Left: CT. Right: PSMA PET, same axial level, 18F tracer. Slice position z = -187 mm.
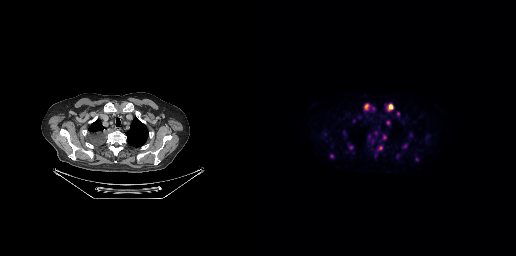
Coordinates are pixels of the whole 516×256 image, on the PET (right) panel. (showing 9 of 10 foci) PSMA-avid tumor lesion bounding boxes (x0, y0)-(x1, y1): (385, 103)-(394, 111) | (364, 104)-(369, 110) | (386, 120)-(390, 125) | (397, 112)-(399, 116) | (383, 134)-(386, 138). Small PSMA-avid foci (2 to 4 PET voxels across) near (center x, center y): (380, 147) | (351, 147) | (332, 156) | (416, 159).